- Left: CT. Right: PSMA PET, same axial level, 68Ga tracer
- PET matrix 168×168, 4.1 mm in-plane voxel size
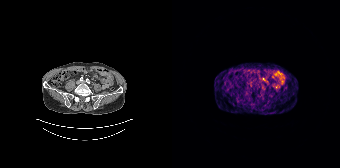
Findings: Coordinates are pixels of the whole 340×168 image, on the PET (right) panel. Small PSMA-avid focus (2 to 4 PET voxels across) near (center x, center y): (263, 87).